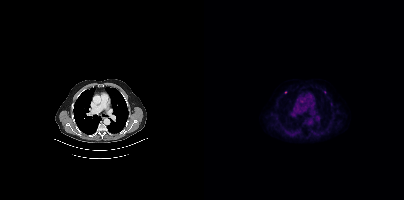
Only PSMA-avid lesion pieces thinner than 2 PET voxels on this slice (not listed). Paired axial CT (left) and PSMA PET (right), 18F-PSMA tracer.